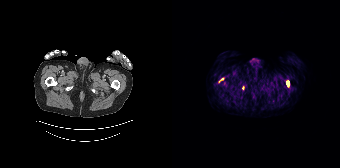
Paired axial CT (left) and PSMA PET (right), 68Ga-PSMA tracer. PET matrix 168×168, 4.1 mm in-plane voxel size. Coordinates are pixels of the whole 340×168 image, on the PET (right) panel. PSMA-avid tumor lesion bounding box (x0, y0)-(x1, y1): (286, 81)-(289, 86). Small PSMA-avid foci (2 to 4 PET voxels across) near (center x, center y): (222, 78) / (242, 87).